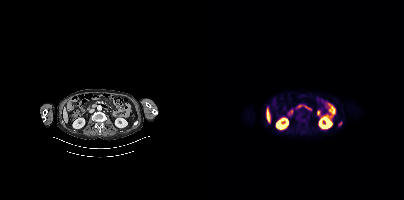
Findings: Coordinates are pixels of the whole 404×200 image, on the PET (right) panel. Small PSMA-avid focus (2 to 4 PET voxels across) near (center x, center y): (339, 124).
- Paired axial CT (left) and PSMA PET (right), 18F tracer
- slice 189 of 415
- PET matrix 200×200, 4.1 mm in-plane voxel size